- Paired axial CT (left) and PSMA PET (right), [18F]PSMA-1007 tracer
- slice position z = -854 mm
- PET matrix 200×200, 4.1 mm in-plane voxel size
- head region blanked for anonymization (face removed)
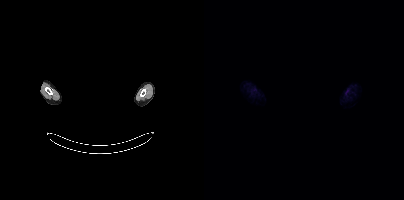
Findings: Negative for PSMA-avid disease on this slice.